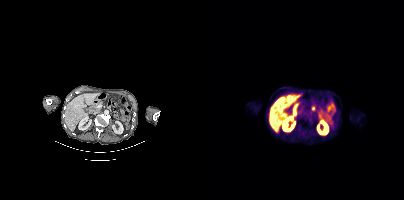
Left: CT. Right: PSMA PET, same axial level, 18F tracer. Slice position z = -1192 mm. PET matrix 200×200, 4.1 mm in-plane voxel size. No PSMA-avid tumor lesions on this slice.